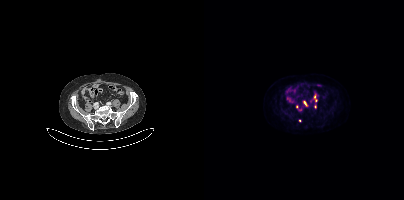
{"modality":"PSMA PET/CT","view":"axial","tracer":"18F-PSMA","image_size":[404,200],"boxes_on":"pet_panel","coord_format":"x0,y0,x1,y1","lesion_bboxes":[[314,96,317,101],[304,101,307,105]],"small_foci_centers":[[315,106],[296,106],[299,120]]}